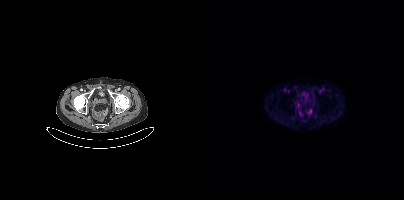
Negative for PSMA-avid disease on this slice.